Paired axial CT (left) and PSMA PET (right), [18F]PSMA-1007 tracer. Acquired on Siemens Biograph mCT Flow 20. Slice position z = -996 mm. A rectangular privacy mask was applied before release.
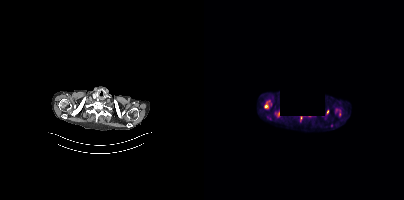
Coordinates are pixels of the whole 404×200 image, on the PET (right) panel. Small PSMA-avid focus (2 to 4 PET voxels across) near (center x, center y): (301, 117).